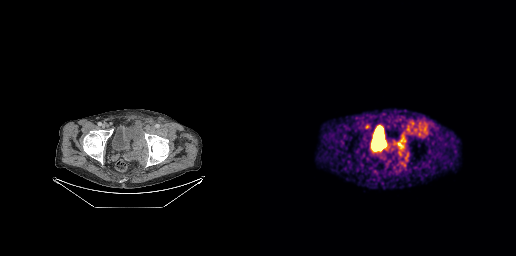
Coordinates are pixels of the whole 516×256 image, on the PET (right) panel. PSMA-avid tumor lesion bounding boxes (x1, y1, x2, y2): x1=396 y1=137 x2=404 y2=154 / x1=416 y1=125 x2=426 y2=135.
modality: PSMA PET/CT | tracer: [68Ga]Ga-PSMA-11 | view: axial | PET matrix: 256×256